modality: PSMA PET/CT | tracer: [18F]PSMA-1007 | view: axial
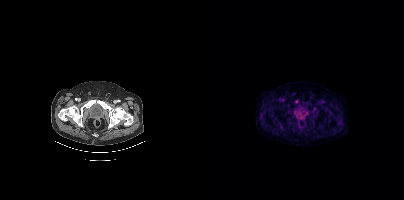
Coordinates are pixels of the whole 404×200 image, on the PET (right) panel. Small PSMA-avid focus (2 to 4 PET voxels across) near (center x, center y): (296, 101).